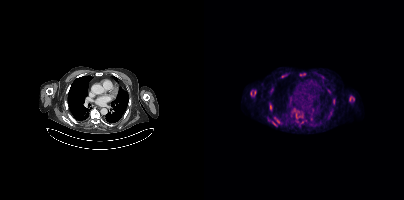
{"modality":"PSMA PET/CT","view":"axial","tracer":"18F","image_size":[404,200],"boxes_on":"pet_panel","coord_format":"x0,y0,x1,y1","partial":true,"lesion_bboxes":[[250,90,256,96],[349,96,354,101],[274,117,278,123],[270,106,272,110],[272,121,276,125]],"small_foci_centers":[[269,102]]}